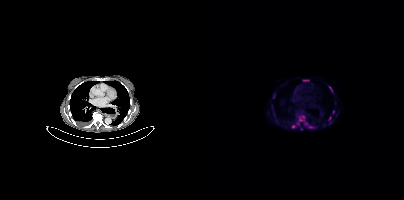
{"modality":"PSMA PET/CT","view":"axial","tracer":"[18F]PSMA-1007","image_size":[404,200],"boxes_on":"pet_panel","coord_format":"x0,y0,x1,y1","partial":true,"lesion_bboxes":[[299,116,304,121],[273,93,275,98],[309,126,316,128],[329,86,332,92],[303,80,308,81]],"small_foci_centers":[[293,126],[330,118],[333,112],[306,123],[297,123]]}